modality: PSMA PET/CT | tracer: 68Ga-PSMA | view: axial | PET matrix: 168×168
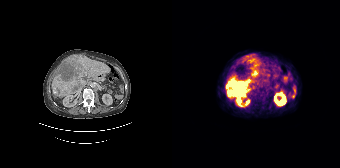
Coordinates are pixels of the whole 340×168 image, on the PET (right) panel. PSMA-avid tumor lesion bounding boxes (x1, y1, x2, y2): x1=226 y1=77 x2=249 y2=96; x1=251 y1=62 x2=259 y2=76. Small PSMA-avid focus (2 to 4 PET voxels across) near (center x, center y): (250, 59).